Left: CT. Right: PSMA PET, same axial level, [18F]PSMA-1007 tracer. Slice 58 of 403.
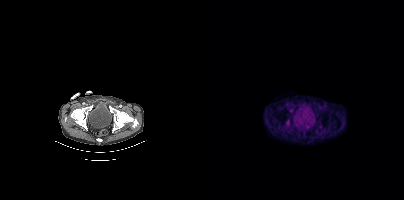
Coordinates are pixels of the whole 404×200 image, on the PET (right) panel. PSMA-avid tumor lesion bounding box (x0,y0,x1,y1): [286,120,289,125].